Paired axial CT (left) and PSMA PET (right), 18F tracer. Acquired on Siemens Biograph mCT Flow 20. Slice position z = -1103 mm.
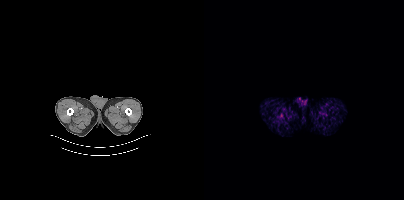
No PSMA-avid tumor lesions on this slice.